Head region blanked for anonymization (face removed).
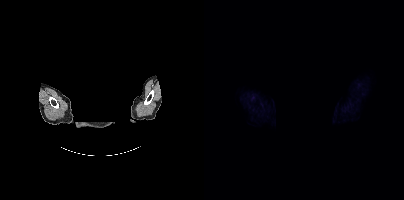
No PSMA-avid tumor lesions on this slice.